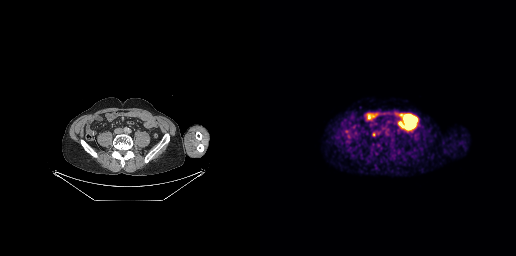
Coordinates are pixels of the whole 516×256 image, on the PET (right) panel. PSMA-avid tumor lesion bounding box (x1, y1, x2, y2): x1=372 y1=132 x2=375 y2=136.